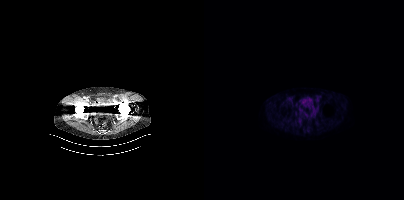
No tumor lesions annotated on this slice.
modality: PSMA PET/CT | tracer: 18F-PSMA | view: axial